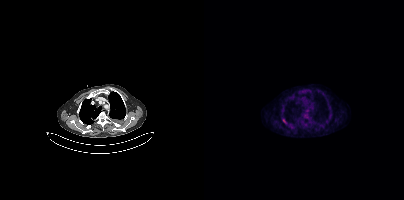
{"modality":"PSMA PET/CT","view":"axial","tracer":"[18F]PSMA-1007","image_size":[404,200],"boxes_on":"pet_panel","coord_format":"x0,y0,x1,y1","lesion_bboxes":[[283,119,287,124]]}